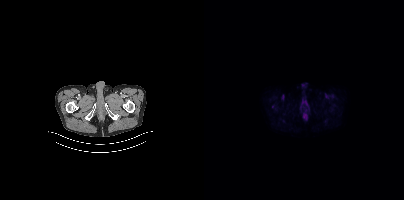
Findings: No tumor lesions annotated on this slice.
- Paired axial CT (left) and PSMA PET (right), [18F]PSMA-1007 tracer
- slice 43 of 421